Paired axial CT (left) and PSMA PET (right), 18F-PSMA tracer. Acquired on Siemens Biograph mCT Flow 20. Slice position z = -1389 mm. PET matrix 200×200, 4.1 mm in-plane voxel size.
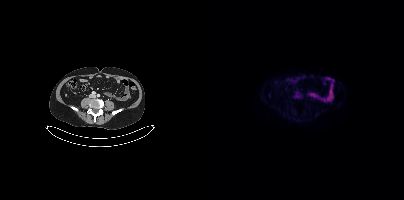
This slice has no annotated PSMA-avid lesion.